Left: CT. Right: PSMA PET, same axial level, [18F]PSMA-1007 tracer. PET matrix 200×200, 4.1 mm in-plane voxel size.
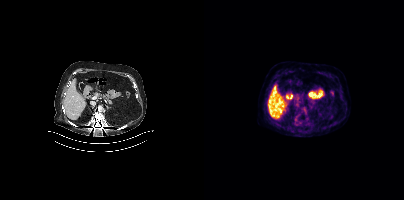
Only PSMA-avid lesion pieces thinner than 2 PET voxels on this slice (not listed).